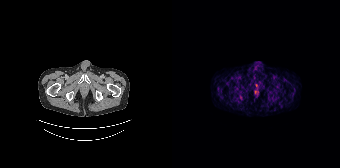
No tumor lesions annotated on this slice.